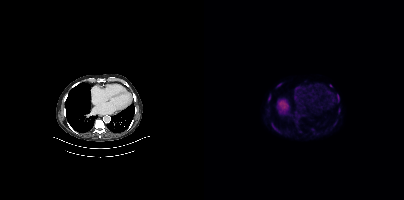
{"image_size":[404,200],"boxes_on":"pet_panel","coord_format":"x0,y0,x1,y1","partial":true,"lesion_bboxes":[[271,122,279,132],[268,94,270,102],[277,83,281,87],[337,94,339,98],[338,108,339,112]],"small_foci_centers":[[331,85]],"modality":"PSMA PET/CT","view":"axial","tracer":"18F"}